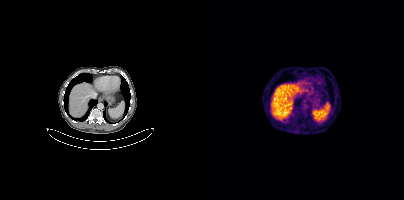
{"image_size":[404,200],"boxes_on":"pet_panel","coord_format":"x0,y0,x1,y1","psma_avid_lesions":false,"modality":"PSMA PET/CT","view":"axial","tracer":"68Ga"}